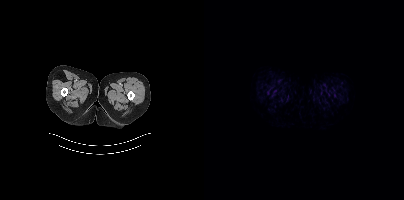
Findings: This slice has no annotated PSMA-avid lesion.
Technique: Paired axial CT (left) and PSMA PET (right), 18F-PSMA tracer. acquired on Siemens Biograph mCT Flow 20. slice 16 of 413. PET matrix 200×200, 4.1 mm in-plane voxel size.